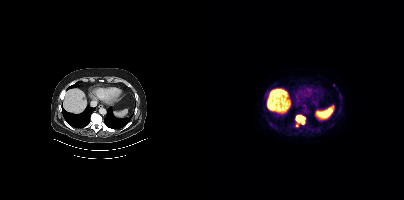
Technique: Two-panel axial: CT | PSMA PET, [18F]PSMA-1007 tracer. slice 287 of 464.
Findings: Coordinates are pixels of the whole 404×200 image, on the PET (right) panel. (showing 8 of 9 foci) PSMA-avid tumor lesion bounding boxes (x0, y0)-(x1, y1): (295, 115)-(300, 126) / (300, 117)-(305, 123) / (316, 129)-(320, 133). Small PSMA-avid foci (2 to 4 PET voxels across) near (center x, center y): (339, 109) / (311, 129) / (340, 95) / (324, 130) / (270, 123).